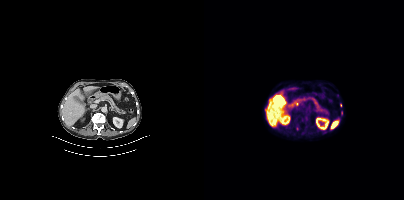
Paired axial CT (left) and PSMA PET (right), 18F-PSMA tracer. Acquired on Siemens Biograph mCT Flow 20. Coordinates are pixels of the whole 404×200 image, on the PET (right) panel. (showing 1 of 5 foci) Small PSMA-avid focus (2 to 4 PET voxels across) near (center x, center y): (341, 112).